Two-panel axial: CT | PSMA PET, 68Ga-PSMA tracer. Acquired on GE Discovery 690. Slice position z = -223 mm. PET matrix 256×256, 2.7 mm in-plane voxel size. Any black rectangle over the head is a privacy mask, not anatomy.
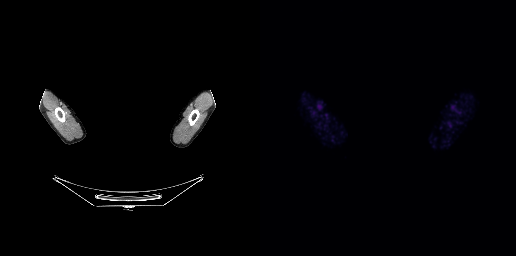
No tumor lesions annotated on this slice.